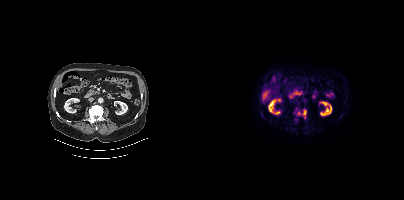
{"image_size":[404,200],"boxes_on":"pet_panel","coord_format":"x0,y0,x1,y1","lesion_bboxes":[[303,109,306,118]],"small_foci_centers":[[299,113]],"modality":"PSMA PET/CT","view":"axial","tracer":"18F"}